Privacy masking over the head, with the pixels inside a rectangle set to black.
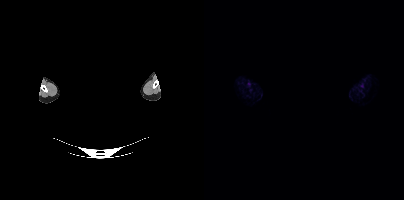
No PSMA-avid tumor lesions on this slice.